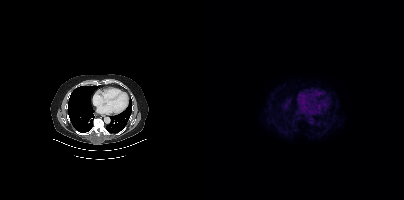
Findings: No tumor lesions annotated on this slice.
- Paired axial CT (left) and PSMA PET (right), 18F-PSMA tracer
- slice position z = -568 mm
- PET matrix 200×200, 4.1 mm in-plane voxel size